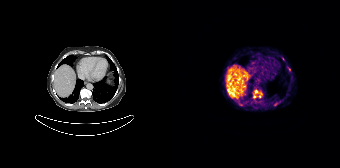
Findings: Coordinates are pixels of the whole 340×168 image, on the PET (right) panel. (showing 3 of 5 foci) Small PSMA-avid foci (2 to 4 PET voxels across) near (center x, center y): (256, 91), (254, 96), (259, 96).
Technique: Paired axial CT (left) and PSMA PET (right), 68Ga tracer.